- Paired axial CT (left) and PSMA PET (right), 18F-PSMA tracer
- slice 414 of 438
- PET matrix 200×200, 4.1 mm in-plane voxel size
- head region blanked for anonymization (face removed)
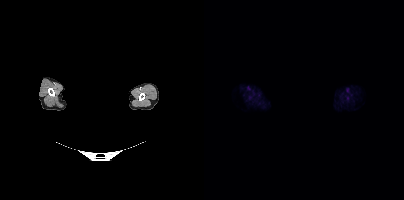
Findings: This slice has no annotated PSMA-avid lesion.